modality: PSMA PET/CT | tracer: [18F]PSMA-1007 | view: axial
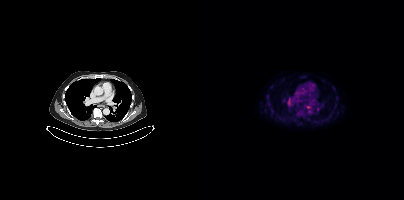
Coordinates are pixels of the whole 404×200 image, on the PET (right) panel. (showing 2 of 3 foci) PSMA-avid tumor lesion bounding box (x1, y1, x2, y2): x1=306 y1=105 x2=310 y2=108. Small PSMA-avid focus (2 to 4 PET voxels across) near (center x, center y): (289, 103).